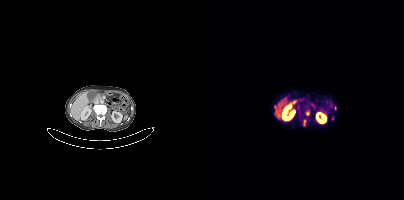
{"modality":"PSMA PET/CT","view":"axial","tracer":"[68Ga]Ga-PSMA-11","image_size":[404,200],"boxes_on":"pet_panel","coord_format":"x0,y0,x1,y1","lesion_bboxes":[[303,120,305,125]],"small_foci_centers":[[275,106],[308,114],[335,107]]}